- Two-panel axial: CT | PSMA PET, [18F]PSMA-1007 tracer
- PET matrix 256×256, 2.7 mm in-plane voxel size
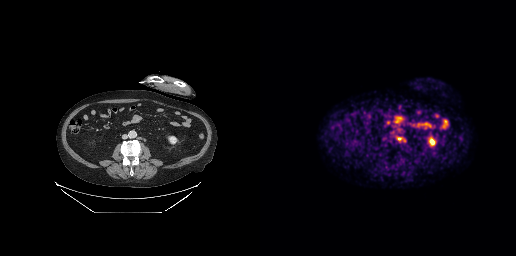
Findings: Coordinates are pixels of the whole 516×256 image, on the PET (right) panel. Small PSMA-avid focus (2 to 4 PET voxels across) near (center x, center y): (399, 138).